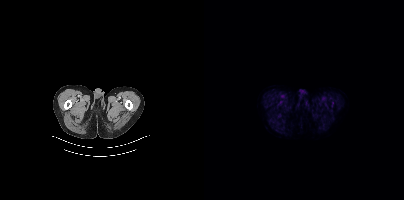
Technique: Paired axial CT (left) and PSMA PET (right), 18F-PSMA tracer. acquired on Siemens Biograph mCT Flow 20. slice position z = -1018 mm.
Findings: Negative for PSMA-avid disease on this slice.